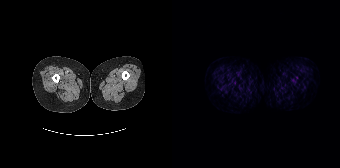
Two-panel axial: CT | PSMA PET, 68Ga tracer. Only PSMA-avid lesion pieces thinner than 2 PET voxels on this slice (not listed).